modality: PSMA PET/CT | tracer: [18F]PSMA-1007 | view: axial
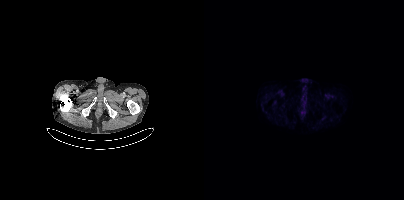
This slice has no annotated PSMA-avid lesion.